- Left: CT. Right: PSMA PET, same axial level, 68Ga tracer
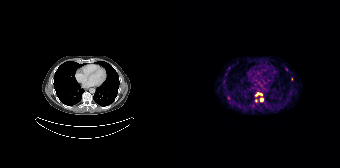
Findings: Coordinates are pixels of the whole 340×168 image, on the PET (right) panel. (showing 4 of 5 foci) PSMA-avid tumor lesion bounding box (x1, y1, x2, y2): x1=255 y1=92 x2=262 y2=95. Small PSMA-avid foci (2 to 4 PET voxels across) near (center x, center y): (261, 99); (292, 78); (286, 68).